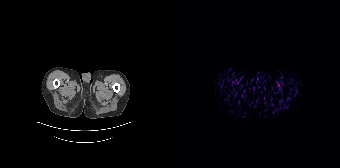
Left: CT. Right: PSMA PET, same axial level, 18F tracer. Acquired on Siemens Biograph 64-4R TruePoint. PET matrix 168×168, 4.1 mm in-plane voxel size. This slice has no annotated PSMA-avid lesion.